Technique: Left: CT. Right: PSMA PET, same axial level, 18F tracer. acquired on Siemens Biograph mCT Flow 20. PET matrix 200×200, 4.1 mm in-plane voxel size.
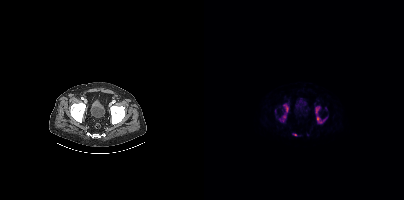
Findings: Coordinates are pixels of the whole 404×200 image, on the PET (right) panel. (showing 3 of 5 foci) PSMA-avid tumor lesion bounding boxes (x1, y1, x2, y2): x1=315 y1=106 x2=327 y2=123; x1=279 y1=103 x2=288 y2=121; x1=292 y1=133 x2=297 y2=136.